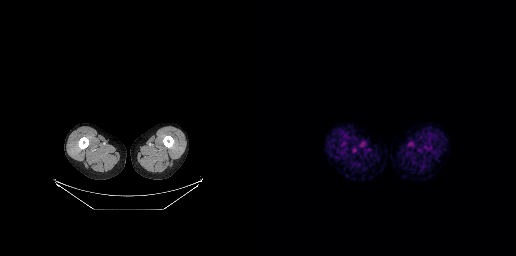
Negative for PSMA-avid disease on this slice.